- Left: CT. Right: PSMA PET, same axial level, 68Ga-PSMA tracer
- acquired on Siemens Biograph 64-4R TruePoint
- PET matrix 168×168, 4.1 mm in-plane voxel size
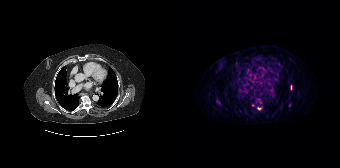
Findings: Coordinates are pixels of the whole 340×168 image, on the PET (right) panel. (showing 1 of 2 foci) Small PSMA-avid focus (2 to 4 PET voxels across) near (center x, center y): (259, 108).